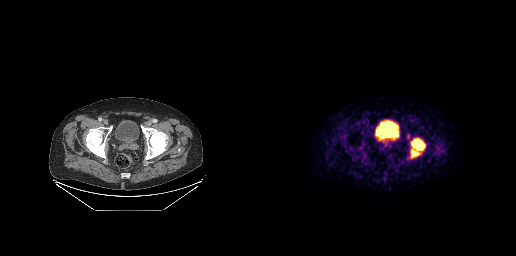
- Two-panel axial: CT | PSMA PET, 68Ga tracer
- acquired on GE Discovery 690
- slice 59 of 263
- PET matrix 256×256, 2.7 mm in-plane voxel size
Findings: Coordinates are pixels of the whole 516×256 image, on the PET (right) panel. PSMA-avid tumor lesion bounding box (x0,y0,x1,y1): [411,138,425,157].